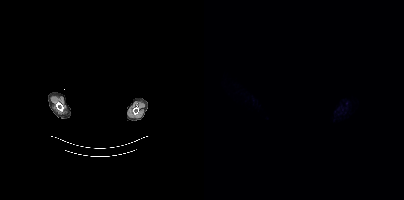
{"modality":"PSMA PET/CT","view":"axial","tracer":"[18F]PSMA-1007","image_size":[404,200],"boxes_on":"pet_panel","coord_format":"x0,y0,x1,y1","redaction":"rectangular block over head set to black","psma_avid_lesions":false}